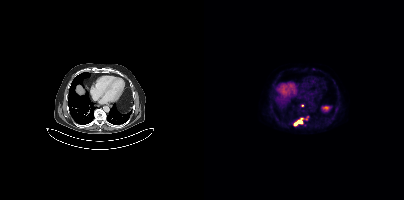
Coordinates are pixels of the whole 404×200 image, on the PET (right) panel. PSMA-avid tumor lesion bounding box (x1, y1, x2, y2): x1=294 y1=120 x2=302 y2=125. Small PSMA-avid focus (2 to 4 PET voxels across) near (center x, center y): (302, 105).